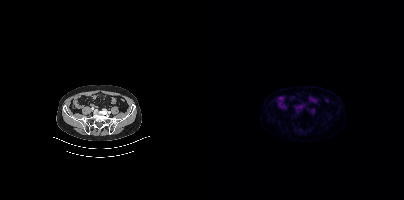
{"image_size":[404,200],"boxes_on":"pet_panel","coord_format":"x0,y0,x1,y1","psma_avid_lesions":false,"modality":"PSMA PET/CT","view":"axial","tracer":"68Ga"}